Two-panel axial: CT | PSMA PET, 18F-PSMA tracer. PET matrix 200×200, 4.1 mm in-plane voxel size.
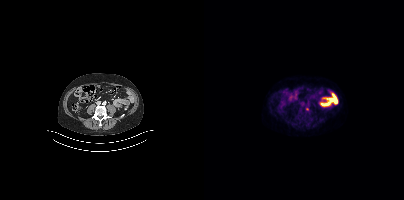
Only PSMA-avid lesion pieces thinner than 2 PET voxels on this slice (not listed).